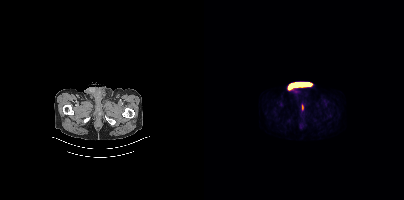
Negative for PSMA-avid disease on this slice. Two-panel axial: CT | PSMA PET, [18F]PSMA-1007 tracer. PET matrix 200×200, 4.1 mm in-plane voxel size.